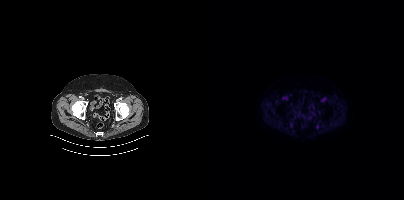
{"modality":"PSMA PET/CT","view":"axial","tracer":"[18F]PSMA-1007","image_size":[404,200],"boxes_on":"pet_panel","coord_format":"x0,y0,x1,y1","psma_avid_lesions":false}